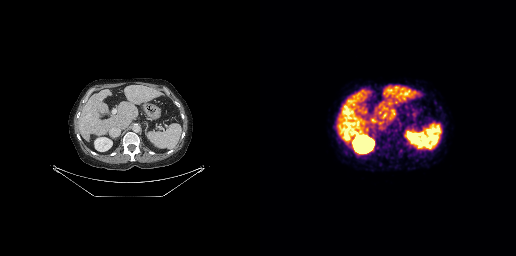
{"image_size":[516,256],"boxes_on":"pet_panel","coord_format":"x0,y0,x1,y1","psma_avid_lesions":false,"modality":"PSMA PET/CT","view":"axial","tracer":"68Ga"}